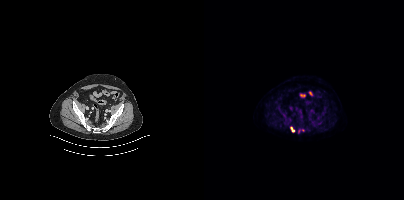
modality: PSMA PET/CT | tracer: 18F-PSMA | view: axial | PET matrix: 200×200
Coordinates are pixels of the whole 404×200 image, on the PET (right) panel. PSMA-avid tumor lesion bounding box (x1, y1, x2, y2): x1=291 y1=127 x2=294 y2=131.